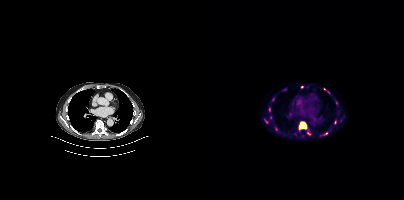
Findings: Coordinates are pixels of the whole 404×200 image, on the PET (right) panel. (showing 7 of 9 foci) PSMA-avid tumor lesion bounding box (x1, y1, x2, y2): x1=299 y1=122 x2=306 y2=129. Small PSMA-avid foci (2 to 4 PET voxels across) near (center x, center y): (269, 109) / (325, 133) / (302, 87) / (328, 92) / (324, 89) / (266, 121).
Technique: Paired axial CT (left) and PSMA PET (right), [18F]PSMA-1007 tracer. acquired on Siemens Biograph mCT Flow 20. slice position z = -526 mm.